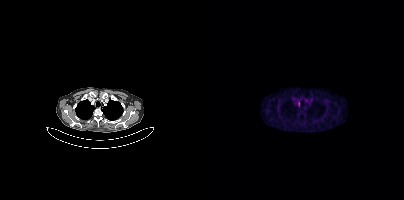
Technique: Paired axial CT (left) and PSMA PET (right), [18F]PSMA-1007 tracer.
Findings: Coordinates are pixels of the whole 404×200 image, on the PET (right) panel. PSMA-avid tumor lesion bounding box (x0,y0,x1,y1): [298,101,299,106].